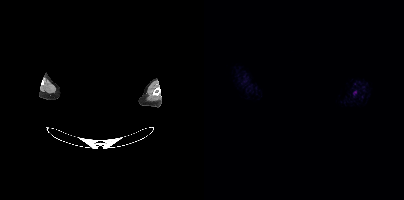
Any black rectangle over the head is a privacy mask, not anatomy. Left: CT. Right: PSMA PET, same axial level, 18F tracer. Acquired on Siemens Biograph mCT Flow 20. Slice position z = -257 mm. Negative for PSMA-avid disease on this slice.